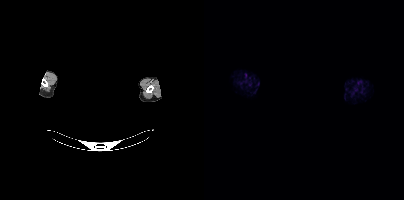
Face de-identified by blanking a block of the head. Paired axial CT (left) and PSMA PET (right), 18F-PSMA tracer. Slice position z = 1852 mm. PET matrix 200×200, 4.1 mm in-plane voxel size. This slice has no annotated PSMA-avid lesion.